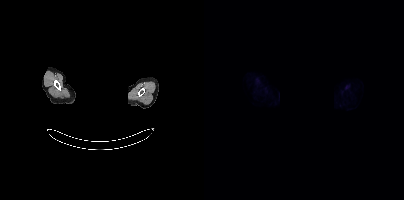
Findings: This slice has no annotated PSMA-avid lesion.
Technique: Left: CT. Right: PSMA PET, same axial level, 18F-PSMA tracer. slice position z = 506 mm. PET matrix 200×200, 4.1 mm in-plane voxel size.
Note: Facial anatomy redacted by setting a rectangular region of the head to black.